Technique: Left: CT. Right: PSMA PET, same axial level, 18F-PSMA tracer.
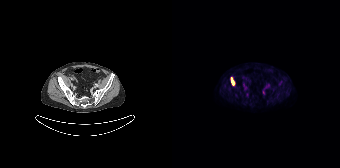
Findings: Coordinates are pixels of the whole 340×168 image, on the PET (right) panel. PSMA-avid tumor lesion bounding box (x0,y0,x1,y1): [230,77,235,85].